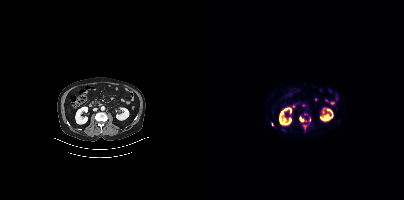
{"modality":"PSMA PET/CT","view":"axial","tracer":"18F-PSMA","image_size":[404,200],"boxes_on":"pet_panel","coord_format":"x0,y0,x1,y1","partial":true,"lesion_bboxes":[[299,116,304,121]],"small_foci_centers":[[272,124]]}